modality: PSMA PET/CT | tracer: 68Ga | view: axial
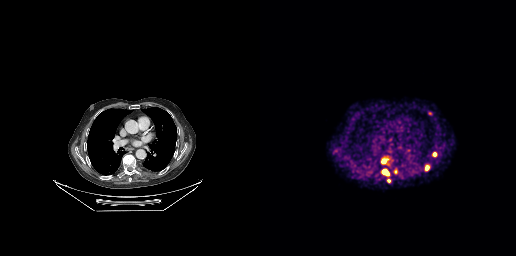
Coordinates are pixels of the whole 516×256 image, on the PET (right) panel. PSMA-avid tumor lesion bounding boxes (x1, y1, x2, y2): x1=381 y1=156 x2=393 y2=164 / x1=382 y1=169 x2=388 y2=175 / x1=394 y1=168 x2=397 y2=173 / x1=433 y1=152 x2=436 y2=156 / x1=426 y1=166 x2=428 y2=170. Small PSMA-avid foci (2 to 4 PET voxels across) near (center x, center y): (429, 113) / (388, 180).